Two-panel axial: CT | PSMA PET, [18F]PSMA-1007 tracer. Acquired on Siemens Biograph mCT Flow 20. Slice position z = -1208 mm. PET matrix 200×200, 4.1 mm in-plane voxel size.
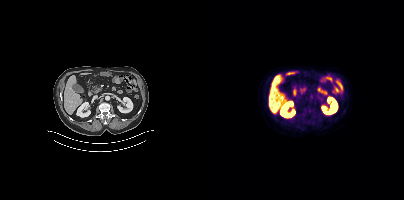
Negative for PSMA-avid disease on this slice.